Two-panel axial: CT | PSMA PET, 68Ga tracer.
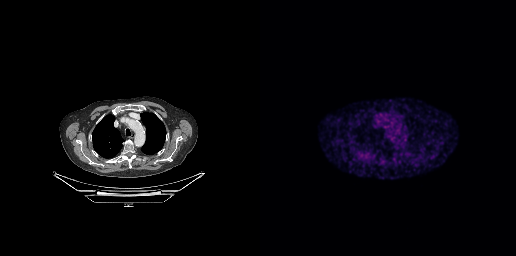
No PSMA-avid tumor lesions on this slice.